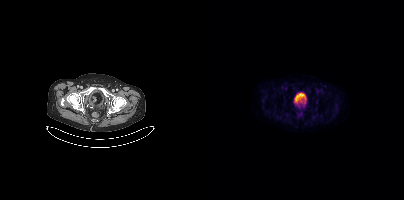
{"modality":"PSMA PET/CT","view":"axial","tracer":"18F-PSMA","image_size":[404,200],"boxes_on":"pet_panel","coord_format":"x0,y0,x1,y1","psma_avid_lesions":false}